modality: PSMA PET/CT | tracer: 18F | view: axial | PET matrix: 200×200
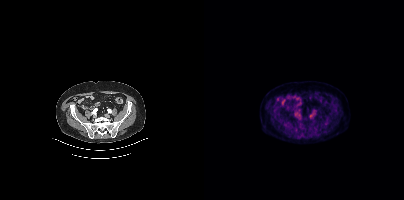
This slice has no annotated PSMA-avid lesion.